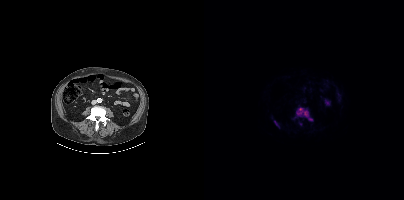
Two-panel axial: CT | PSMA PET, [18F]PSMA-1007 tracer. Slice 151 of 423. Coordinates are pixels of the whole 404×200 image, on the PET (right) panel. (showing 2 of 3 foci) PSMA-avid tumor lesion bounding boxes (x0,y0,x1,y1): [296,107,312,120], [274,120,279,128].